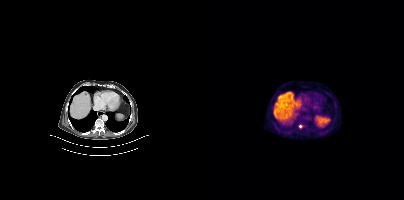
{"image_size":[404,200],"boxes_on":"pet_panel","coord_format":"x0,y0,x1,y1","lesion_bboxes":[[298,124,303,128]],"modality":"PSMA PET/CT","view":"axial","tracer":"[18F]PSMA-1007"}